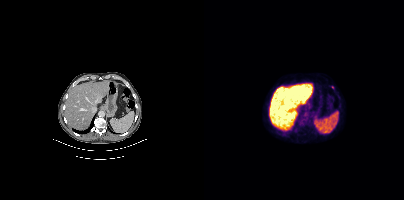
{"modality":"PSMA PET/CT","view":"axial","tracer":"[18F]PSMA-1007","image_size":[404,200],"boxes_on":"pet_panel","coord_format":"x0,y0,x1,y1","partial":true,"lesion_bboxes":[]}